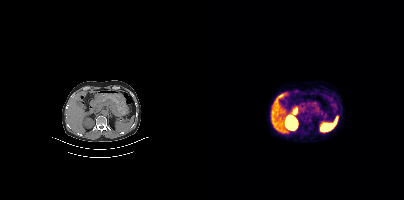
No tumor lesions annotated on this slice. Left: CT. Right: PSMA PET, same axial level, 68Ga-PSMA tracer. Acquired on Siemens Biograph mCT Flow 20.